- Two-panel axial: CT | PSMA PET, 18F tracer
- acquired on Siemens Biograph mCT Flow 20
- PET matrix 200×200, 4.1 mm in-plane voxel size
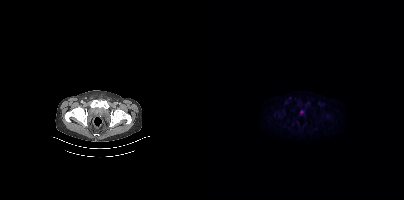
Findings: Coordinates are pixels of the whole 404×200 image, on the PET (right) panel. Small PSMA-avid focus (2 to 4 PET voxels across) near (center x, center y): (301, 111).